Paired axial CT (left) and PSMA PET (right), 18F tracer. Slice 64 of 413. PET matrix 200×200, 4.1 mm in-plane voxel size.
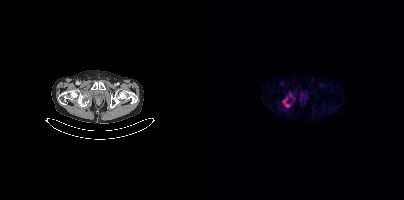
Coordinates are pixels of the whole 404×200 image, on the PET (right) panel. PSMA-avid tumor lesion bounding boxes:
| # | x0 | y0 | x1 | y1 |
|---|---|---|---|---|
| 1 | 283 | 97 | 291 | 106 |
| 2 | 290 | 94 | 294 | 99 |